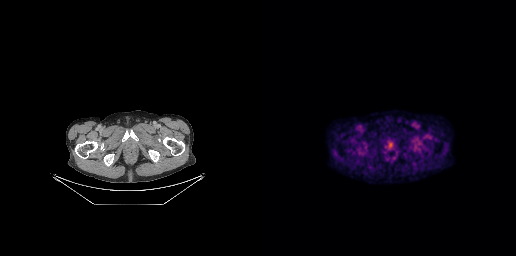
Findings: Negative for PSMA-avid disease on this slice.
Technique: Left: CT. Right: PSMA PET, same axial level, [18F]PSMA-1007 tracer. acquired on GE Discovery 690. PET matrix 256×256, 2.7 mm in-plane voxel size.